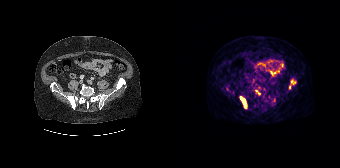
Coordinates are pixels of the whole 340×168 image, on the PET (right) panel. PSMA-avid tumor lesion bounding boxes (x1, y1, x2, y2): x1=240 y1=96 x2=246 y2=108; x1=291 y1=80 x2=295 y2=84. Small PSMA-avid foci (2 to 4 PET voxels across) near (center x, center y): (289, 87); (256, 90); (258, 93).
modality: PSMA PET/CT | tracer: 68Ga-PSMA | view: axial | PET matrix: 168×168